Left: CT. Right: PSMA PET, same axial level, 18F-PSMA tracer. Slice 180 of 417.
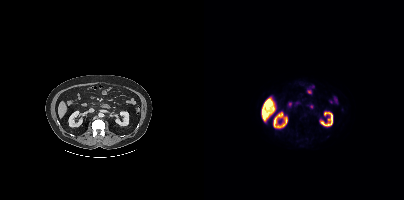
No tumor lesions annotated on this slice.